Technique: Paired axial CT (left) and PSMA PET (right), 18F-PSMA tracer.
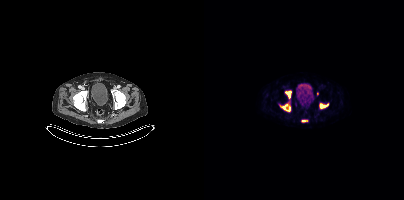
Findings: Coordinates are pixels of the whole 404×200 image, on the PET (right) panel. PSMA-avid tumor lesion bounding boxes (x1, y1, x2, y2): x1=280 y1=104 x2=290 y2=111 | x1=285 y1=91 x2=291 y2=98 | x1=320 y1=104 x2=328 y2=108. Small PSMA-avid foci (2 to 4 PET voxels across) near (center x, center y): (303, 120) | (317, 93).